modality: PSMA PET/CT | tracer: [18F]PSMA-1007 | view: axial
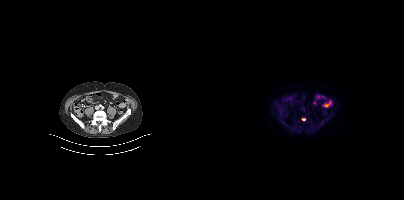
Coordinates are pixels of the whole 404×200 image, on the PET (right) panel. Small PSMA-avid focus (2 to 4 PET voxels across) near (center x, center y): (303, 119).